The face region was removed for patient privacy by blanking a rectangle over the head. Paired axial CT (left) and PSMA PET (right), 18F tracer. PET matrix 256×256, 2.7 mm in-plane voxel size.
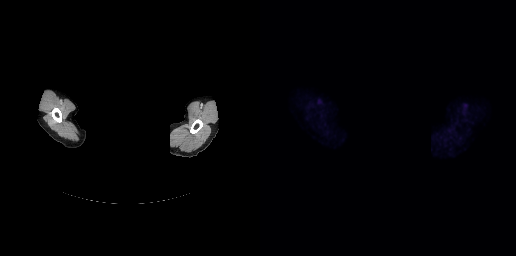
No tumor lesions annotated on this slice.